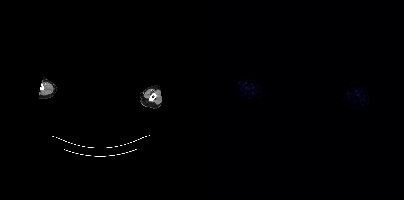
{"modality":"PSMA PET/CT","view":"axial","tracer":"18F-PSMA","image_size":[404,200],"boxes_on":"pet_panel","coord_format":"x0,y0,x1,y1","psma_avid_lesions":false,"redaction":"head region blacked out before release"}